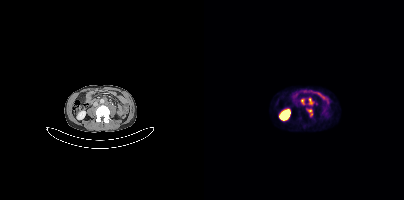
{"modality":"PSMA PET/CT","view":"axial","tracer":"68Ga-PSMA","image_size":[404,200],"boxes_on":"pet_panel","coord_format":"x0,y0,x1,y1","lesion_bboxes":[[307,109,312,116],[301,99,304,104],[309,99,312,104]]}